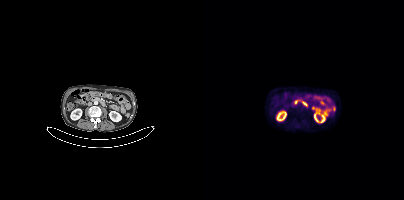
Paired axial CT (left) and PSMA PET (right), 18F-PSMA tracer. Acquired on Siemens Biograph mCT Flow 20. Slice position z = -748 mm. Negative for PSMA-avid disease on this slice.